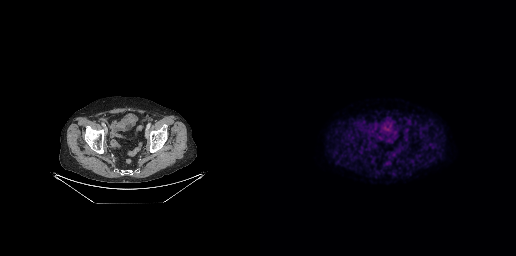
Negative for PSMA-avid disease on this slice.